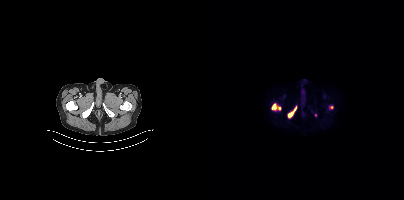
{"modality":"PSMA PET/CT","view":"axial","tracer":"[18F]PSMA-1007","image_size":[404,200],"boxes_on":"pet_panel","coord_format":"x0,y0,x1,y1","lesion_bboxes":[[287,106,296,117],[271,103,280,110],[329,106,333,109]]}